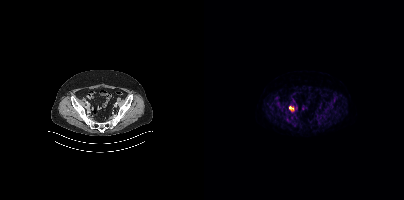
{"modality":"PSMA PET/CT","view":"axial","tracer":"18F","image_size":[404,200],"boxes_on":"pet_panel","coord_format":"x0,y0,x1,y1","lesion_bboxes":[[289,106,293,110]]}